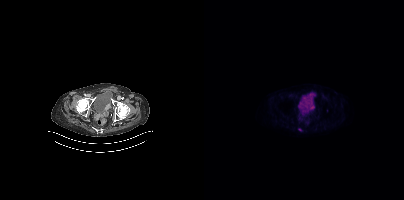
Left: CT. Right: PSMA PET, same axial level, 18F tracer. Acquired on Siemens Biograph mCT Flow 20. Slice position z = -958 mm. Coordinates are pixels of the whole 404×200 image, on the PET (right) panel. Small PSMA-avid foci (2 to 4 PET voxels across) near (center x, center y): (313, 108) / (327, 110) / (299, 129).